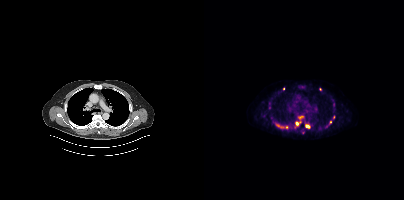
{"modality":"PSMA PET/CT","view":"axial","tracer":"[18F]PSMA-1007","image_size":[404,200],"boxes_on":"pet_panel","coord_format":"x0,y0,x1,y1","partial":true,"lesion_bboxes":[[305,124,310,128],[295,121,300,125],[299,116,303,118]],"small_foci_centers":[[286,127]]}